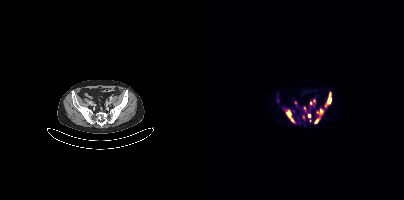
Coordinates are pixels of the whole 404×200 image, on the PET (right) panel. (showing 10 of 11 foci) PSMA-avid tumor lesion bounding boxes (x1, y1, x2, y2): x1=286 y1=110 x2=295 y2=123 | x1=325 y1=93 x2=331 y2=106 | x1=317 y1=109 x2=323 y2=115 | x1=307 y1=114 x2=310 y2=121 | x1=313 y1=99 x2=315 y2=103 | x1=304 y1=106 x2=305 y2=110 | x1=303 y1=115 x2=304 y2=119. Small PSMA-avid foci (2 to 4 PET voxels across) near (center x, center y): (316, 121) | (295, 102) | (310, 103).